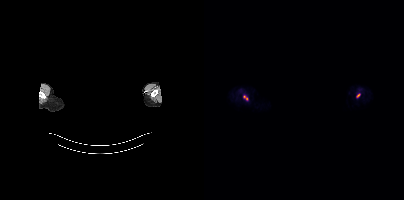
modality: PSMA PET/CT | tracer: [18F]PSMA-1007 | view: axial | redaction: face masked with black rectangle
Coordinates are pixels of the whole 404×200 image, on the PET (right) panel. Small PSMA-avid foci (2 to 4 PET voxels across) near (center x, center y): (245, 97) | (358, 95).